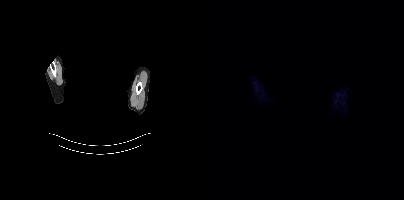
deidentification: face masked with black rectangle | modality: PSMA PET/CT | tracer: 18F | view: axial | PET matrix: 200×200
This slice has no annotated PSMA-avid lesion.